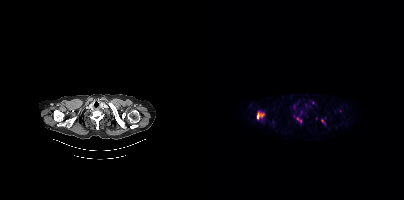
Coordinates are pixels of the whole 404×200 image, on the PET (right) panel. (showing 4 of 8 foci) PSMA-avid tumor lesion bounding boxes (x0, y0)-(x1, y1): (256, 111)-(264, 119) / (297, 117)-(301, 122). Small PSMA-avid foci (2 to 4 PET voxels across) near (center x, center y): (300, 113) / (322, 120).